- Two-panel axial: CT | PSMA PET, 68Ga tracer
- PET matrix 256×256, 2.7 mm in-plane voxel size
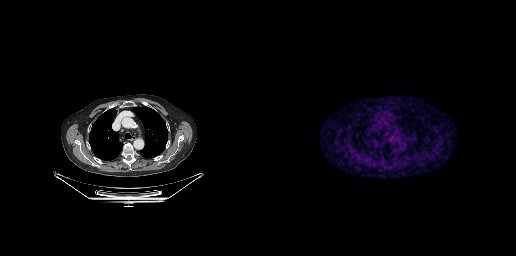
Findings: No tumor lesions annotated on this slice.